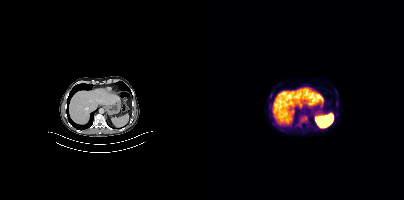
Technique: Paired axial CT (left) and PSMA PET (right), [18F]PSMA-1007 tracer.
Findings: Coordinates are pixels of the whole 404×200 image, on the PET (right) panel. PSMA-avid tumor lesion bounding box (x0, y0)-(x1, y1): (300, 115)-(307, 122).